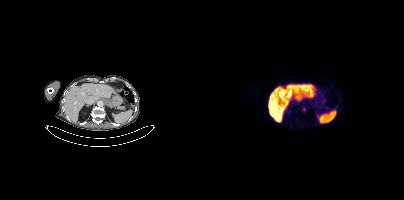
Only PSMA-avid lesion pieces thinner than 2 PET voxels on this slice (not listed). Two-panel axial: CT | PSMA PET, 18F-PSMA tracer. Slice position z = -1164 mm. PET matrix 200×200, 4.1 mm in-plane voxel size.